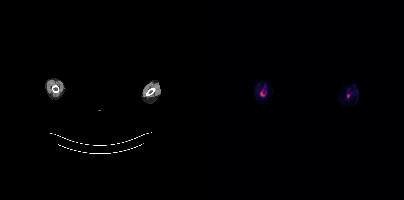
{"modality":"PSMA PET/CT","view":"axial","tracer":"18F-PSMA","image_size":[404,200],"boxes_on":"pet_panel","coord_format":"x0,y0,x1,y1","redaction":"head region blanked (face removed)","psma_avid_lesions":false}